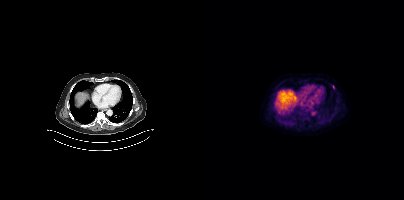
Left: CT. Right: PSMA PET, same axial level, [18F]PSMA-1007 tracer. Acquired on Siemens Biograph mCT Flow 20. PET matrix 200×200, 4.1 mm in-plane voxel size. Coordinates are pixels of the whole 404×200 image, on the PET (right) panel. Small PSMA-avid focus (2 to 4 PET voxels across) near (center x, center y): (333, 86).